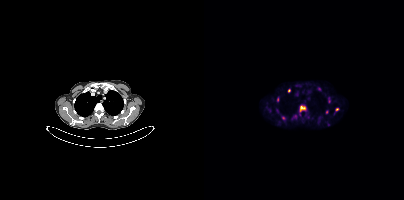
{"modality":"PSMA PET/CT","view":"axial","tracer":"[18F]PSMA-1007","image_size":[404,200],"boxes_on":"pet_panel","coord_format":"x0,y0,x1,y1","partial":true,"lesion_bboxes":[[299,105,306,112],[335,108,339,111],[277,97,279,101],[328,97,330,102]],"small_foci_centers":[[283,117],[289,90],[327,111]]}